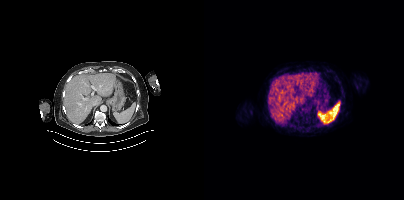
Findings: No tumor lesions annotated on this slice.
- Two-panel axial: CT | PSMA PET, [68Ga]Ga-PSMA-11 tracer
- slice position z = -1138 mm
- PET matrix 200×200, 4.1 mm in-plane voxel size